Two-panel axial: CT | PSMA PET, 18F tracer.
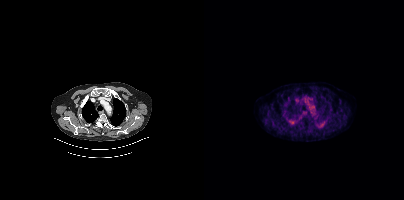
No PSMA-avid tumor lesions on this slice.